Left: CT. Right: PSMA PET, same axial level, [18F]PSMA-1007 tracer. Slice position z = -1234 mm. PET matrix 200×200, 4.1 mm in-plane voxel size.
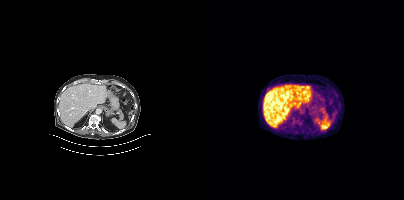
No PSMA-avid tumor lesions on this slice.